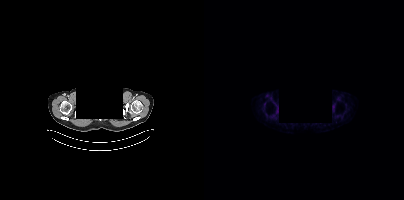
Negative for PSMA-avid disease on this slice.
modality: PSMA PET/CT | tracer: 68Ga | view: axial | redaction: face masked with black rectangle